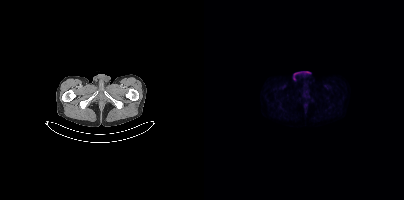
No tumor lesions annotated on this slice.